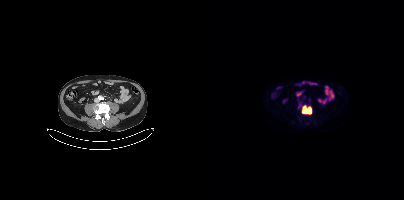
Findings: Coordinates are pixels of the whole 404×200 image, on the PET (right) panel. PSMA-avid tumor lesion bounding box (x0, y0)-(x1, y1): (298, 102)-(311, 114). Small PSMA-avid focus (2 to 4 PET voxels across) near (center x, center y): (304, 97).
Technique: Two-panel axial: CT | PSMA PET, 18F tracer. PET matrix 200×200, 4.1 mm in-plane voxel size.